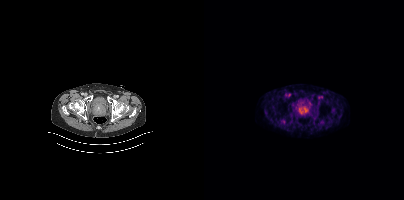
Coordinates are pixels of the whole 404×200 image, on the PET (right) panel. PSMA-avid tumor lesion bounding box (x1, y1, x2, y2): x1=297 y1=104 x2=310 y2=115.